Technique: Left: CT. Right: PSMA PET, same axial level, 68Ga tracer. acquired on Siemens Biograph 64-4R TruePoint.
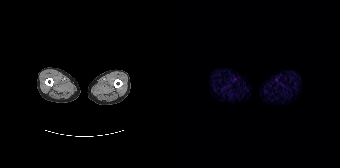
Findings: Negative for PSMA-avid disease on this slice.